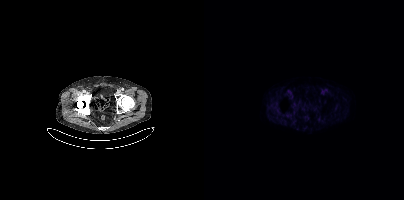
This slice has no annotated PSMA-avid lesion.
modality: PSMA PET/CT | tracer: 18F | view: axial